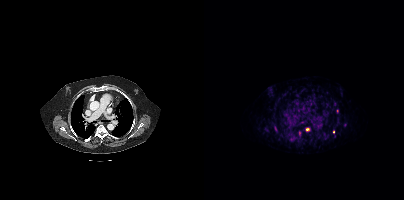
{"modality":"PSMA PET/CT","view":"axial","tracer":"68Ga-PSMA","image_size":[404,200],"boxes_on":"pet_panel","coord_format":"x0,y0,x1,y1","partial":true,"lesion_bboxes":[[299,131,300,135]],"small_foci_centers":[[306,129],[333,131]]}